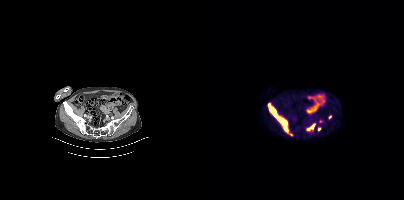
Paired axial CT (left) and PSMA PET (right), [18F]PSMA-1007 tracer. Acquired on Siemens Biograph mCT Flow 20. Slice 120 of 411. PET matrix 200×200, 4.1 mm in-plane voxel size.
Coordinates are pixels of the whole 404×200 image, on the PET (right) panel. PSMA-avid tumor lesion bounding boxes (partial; 1 more focus not listed):
| # | x0 | y0 | x1 | y1 |
|---|---|---|---|---|
| 1 | 268 | 103 | 292 | 135 |
| 2 | 306 | 123 | 315 | 131 |
| 3 | 318 | 127 | 321 | 131 |
| 4 | 328 | 115 | 331 | 119 |